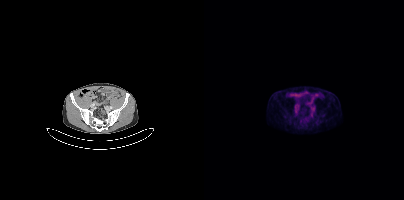
Left: CT. Right: PSMA PET, same axial level, 18F tracer.
Coordinates are pixels of the whole 404×200 image, on the PET (right) panel. PSMA-avid tumor lesion bounding boxes:
| # | x0 | y0 | x1 | y1 |
|---|---|---|---|---|
| 1 | 294 | 106 | 298 | 110 |
Small PSMA-avid focus (2 to 4 PET voxels across) near (center x, center y): (312, 109).